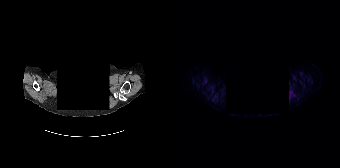
Two-panel axial: CT | PSMA PET, 68Ga tracer. Slice position z = -888 mm. PET matrix 168×168, 4.1 mm in-plane voxel size. Any black rectangle over the head is a privacy mask, not anatomy. Negative for PSMA-avid disease on this slice.